modality: PSMA PET/CT | tracer: [18F]PSMA-1007 | view: axial | PET matrix: 200×200
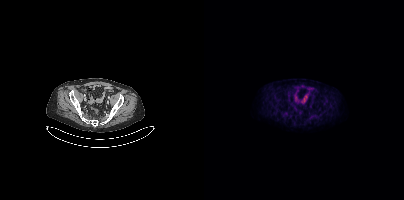
No tumor lesions annotated on this slice.